Two-panel axial: CT | PSMA PET, [68Ga]Ga-PSMA-11 tracer. Slice 115 of 263.
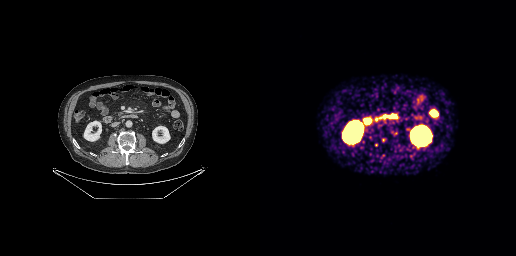
Only PSMA-avid lesion pieces thinner than 2 PET voxels on this slice (not listed).